modality: PSMA PET/CT | tracer: 18F | view: axial
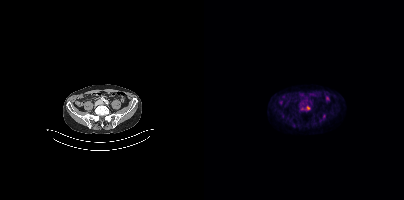
Coordinates are pixels of the whole 404×200 image, on the PET (right) panel. (showing 4 of 5 foci) PSMA-avid tumor lesion bounding boxes (x1, y1, x2, y2): x1=306 y1=106 x2=310 y2=109; x1=292 y1=123 x2=295 y2=127. Small PSMA-avid foci (2 to 4 PET voxels across) near (center x, center y): (324, 116); (302, 108).